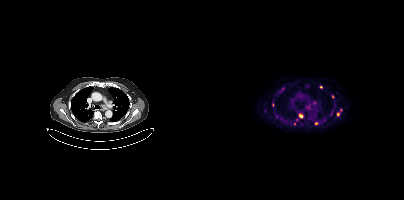
Findings: Coordinates are pixels of the whole 404×200 image, on the PET (right) panel. (showing 8 of 11 foci) Small PSMA-avid foci (2 to 4 PET voxels across) near (center x, center y): (300, 115); (282, 88); (314, 102); (338, 114); (316, 123); (332, 96); (321, 86); (294, 123).
Technique: Two-panel axial: CT | PSMA PET, 18F tracer.